Technique: Paired axial CT (left) and PSMA PET (right), [18F]PSMA-1007 tracer. PET matrix 200×200, 4.1 mm in-plane voxel size.
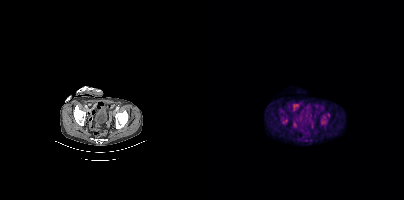
Findings: Coordinates are pixels of the whole 404×200 image, on the PET (right) panel. PSMA-avid tumor lesion bounding boxes (x0,y0,x1,y1): [320,115,326,125], [327,112,330,117], [284,120,287,124].